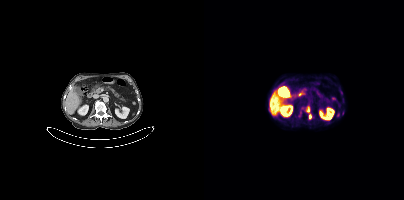
Findings: Coordinates are pixels of the whole 404×200 image, on the PET (right) panel. (showing 2 of 3 foci) PSMA-avid tumor lesion bounding boxes (x0, y0)-(x1, y1): (307, 107)-(309, 112); (309, 114)-(311, 118).
Technique: Left: CT. Right: PSMA PET, same axial level, 18F-PSMA tracer. acquired on Siemens Biograph mCT Flow 20. slice 201 of 415.